modality: PSMA PET/CT | tracer: 18F-PSMA | view: axial | PET matrix: 200×200
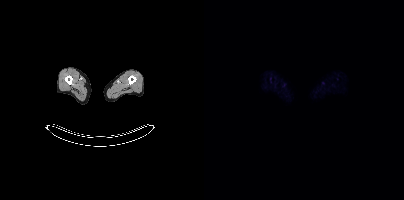
Negative for PSMA-avid disease on this slice.